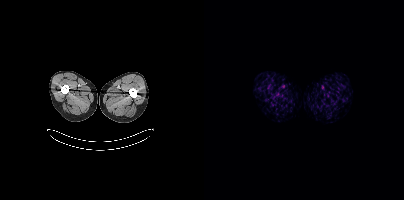
This slice has no annotated PSMA-avid lesion.